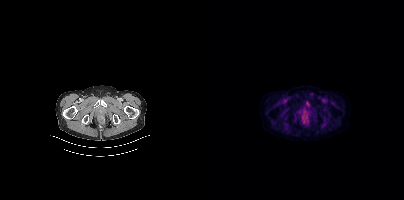
Coordinates are pixels of the whole 404×200 image, on the PET (right) panel. Small PSMA-avid focus (2 to 4 PET voxels across) near (center x, center y): (307, 111).